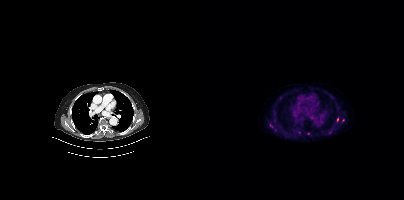
{"modality":"PSMA PET/CT","view":"axial","tracer":"18F","image_size":[404,200],"boxes_on":"pet_panel","coord_format":"x0,y0,x1,y1","lesion_bboxes":[[269,123,273,128]],"small_foci_centers":[[299,132],[308,133],[343,120],[337,119]]}